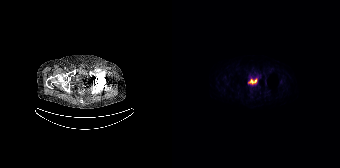
No tumor lesions annotated on this slice.